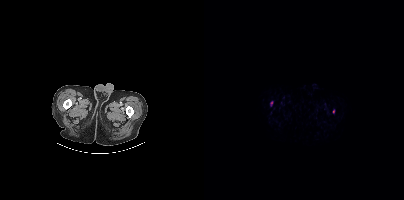
{"image_size":[404,200],"boxes_on":"pet_panel","coord_format":"x0,y0,x1,y1","lesion_bboxes":[[332,109,334,113],[270,101,272,105]],"modality":"PSMA PET/CT","view":"axial","tracer":"18F"}